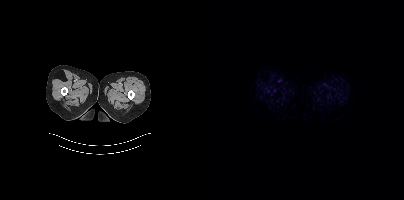
No PSMA-avid tumor lesions on this slice.